Paired axial CT (left) and PSMA PET (right), [18F]PSMA-1007 tracer. Acquired on Siemens Biograph mCT Flow 20. Slice 156 of 442.
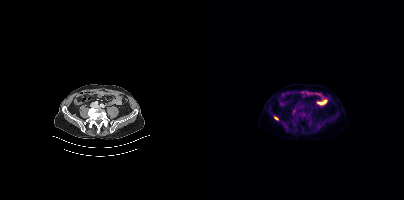
Coordinates are pixels of the whole 404×200 image, on the PET (right) panel. PSMA-avid tumor lesion bounding box (x0,y0,x1,y1): [274,116,278,120]. Small PSMA-avid focus (2 to 4 PET voxels across) near (center x, center y): (293, 111).